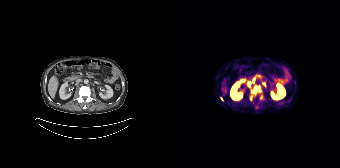
Coordinates are pixels of the whole 340×168 image, on the PET (right) panel. PSMA-avid tumor lesion bounding boxes (partial; 1 more focus not listed):
| # | x0 | y0 | x1 | y1 |
|---|---|---|---|---|
| 1 | 251 | 87 | 259 | 93 |
| 2 | 249 | 96 | 253 | 101 |
| 3 | 260 | 95 | 262 | 99 |
| 4 | 247 | 82 | 250 | 86 |
Small PSMA-avid foci (2 to 4 PET voxels across) near (center x, center y): (253, 80); (282, 103); (263, 83); (221, 99).
Left: CT. Right: PSMA PET, same axial level, 68Ga tracer.